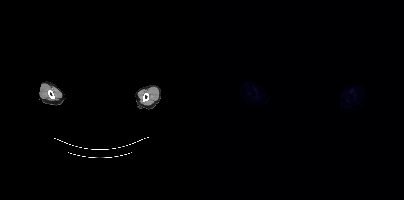
de-identification: rectangular block over head set to black | modality: PSMA PET/CT | tracer: 18F | view: axial | PET matrix: 200×200
This slice has no annotated PSMA-avid lesion.